- Left: CT. Right: PSMA PET, same axial level, [68Ga]Ga-PSMA-11 tracer
- acquired on GE Discovery 690
- slice 23 of 299
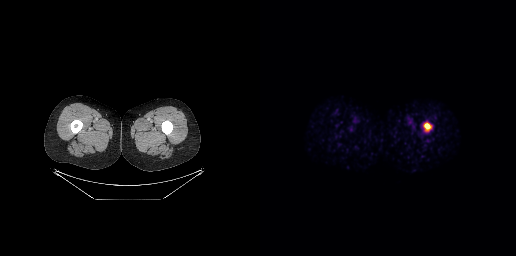
Findings: Coordinates are pixels of the whole 516×256 image, on the PET (right) panel. PSMA-avid tumor lesion bounding box (x0,y0,x1,y1): [424,123,431,130].